Paired axial CT (left) and PSMA PET (right), [18F]PSMA-1007 tracer. Slice position z = -857 mm. PET matrix 200×200, 4.1 mm in-plane voxel size.
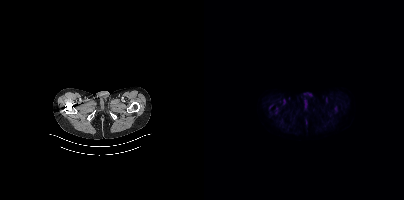
No tumor lesions annotated on this slice.